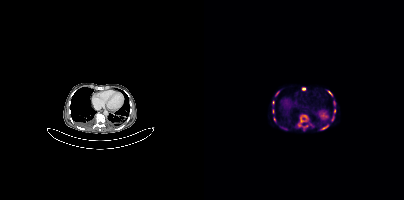
Left: CT. Right: PSMA PET, same axial level, 68Ga tracer. PET matrix 200×200, 4.1 mm in-plane voxel size.
Coordinates are pixels of the whole 404×200 image, on the PET (right) panel. PSMA-avid tumor lesion bounding boxes (partial; 4 more foci not listed):
| # | x0 | y0 | x1 | y1 |
|---|---|---|---|---|
| 1 | 328 | 91 | 332 | 95 |
| 2 | 322 | 125 | 328 | 129 |
| 3 | 275 | 91 | 279 | 95 |
| 4 | 332 | 116 | 334 | 120 |
| 5 | 301 | 117 | 303 | 122 |
Small PSMA-avid foci (2 to 4 PET voxels across) near (center x, center y): (303, 88); (334, 102); (334, 110); (305, 116); (274, 119).